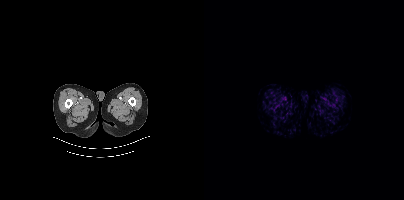
Left: CT. Right: PSMA PET, same axial level, 18F-PSMA tracer. PET matrix 200×200, 4.1 mm in-plane voxel size. No PSMA-avid tumor lesions on this slice.